Technique: Left: CT. Right: PSMA PET, same axial level, 68Ga tracer. slice 102 of 263. PET matrix 256×256, 2.7 mm in-plane voxel size.
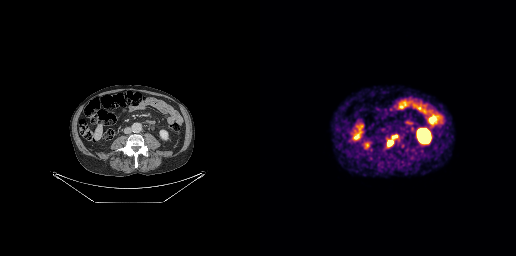
Findings: Coordinates are pixels of the whole 516×256 image, on the PET (right) panel. PSMA-avid tumor lesion bounding box (x0,y0,x1,y1): [388,134,399,146].